Two-panel axial: CT | PSMA PET, [18F]PSMA-1007 tracer. Acquired on Siemens Biograph mCT Flow 20.
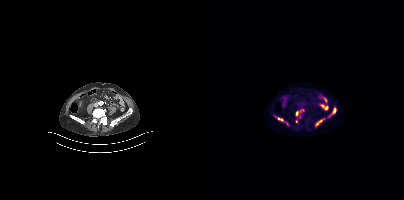
Coordinates are pixels of the whole 404×200 image, on the PET (right) panel. (showing 5 of 6 foci) PSMA-avid tumor lesion bounding boxes (x0,y0,x1,y1): [296,109,303,117]; [315,118,324,126]; [328,108,336,117]; [276,117,283,121]. Small PSMA-avid focus (2 to 4 PET voxels across) near (center x, center y): (296, 121).